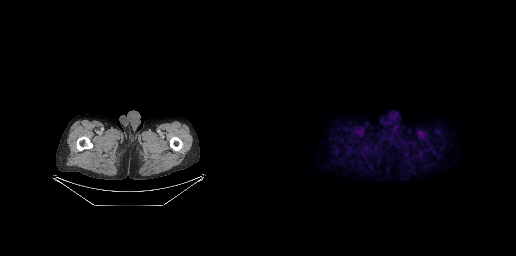
Technique: Paired axial CT (left) and PSMA PET (right), 18F-PSMA tracer.
Findings: This slice has no annotated PSMA-avid lesion.